- Left: CT. Right: PSMA PET, same axial level, 18F tracer
- acquired on Siemens Biograph 64-4R TruePoint
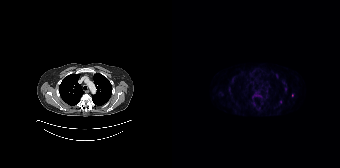
Findings: Coordinates are pixels of the whole 340×168 image, on the PET (right) panel. (showing 3 of 4 foci) PSMA-avid tumor lesion bounding box (x1, y1, x2, y2): x1=256 y1=93 x2=262 y2=97. Small PSMA-avid foci (2 to 4 PET voxels across) near (center x, center y): (276, 75) / (222, 93).